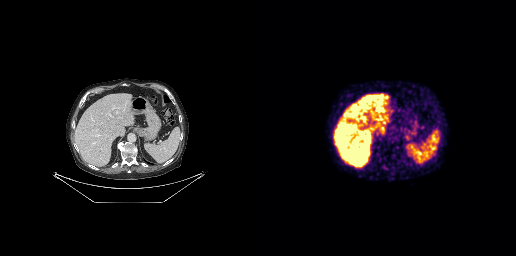
No PSMA-avid tumor lesions on this slice.